- Left: CT. Right: PSMA PET, same axial level, 18F-PSMA tracer
- acquired on Siemens Biograph mCT Flow 20
- PET matrix 200×200, 4.1 mm in-plane voxel size
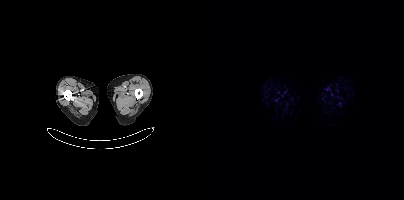
Findings: This slice has no annotated PSMA-avid lesion.